modality: PSMA PET/CT | tracer: 18F | view: axial | PET matrix: 200×200
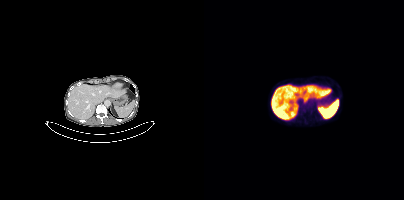
No tumor lesions annotated on this slice.